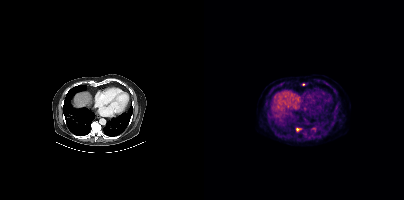
Coordinates are pixels of the whole 404×200 image, on the PET (right) panel. (showing 1 of 2 foci) Small PSMA-avid focus (2 to 4 PET voxels across) near (center x, center y): (297, 129).
modality: PSMA PET/CT | tracer: 18F | view: axial